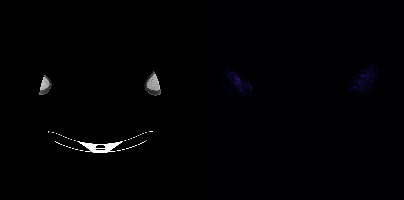
Negative for PSMA-avid disease on this slice.
Any black rectangle over the head is a privacy mask, not anatomy.